modality: PSMA PET/CT | tracer: 18F-PSMA | view: axial
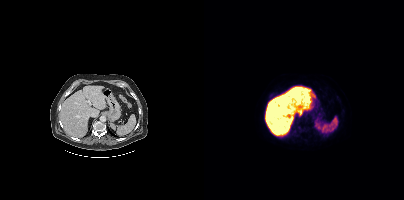
Negative for PSMA-avid disease on this slice.